Technique: Paired axial CT (left) and PSMA PET (right), 18F-PSMA tracer. acquired on Siemens Biograph mCT Flow 20.
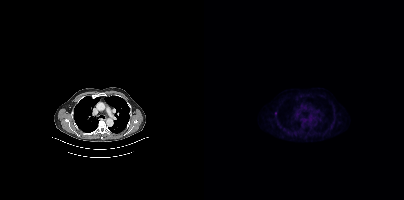
Findings: No tumor lesions annotated on this slice.